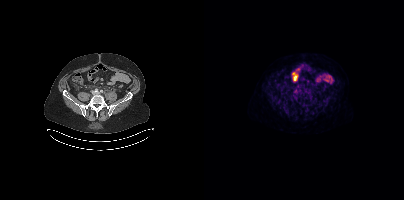
Two-panel axial: CT | PSMA PET, [18F]PSMA-1007 tracer. Acquired on Siemens Biograph mCT Flow 20. Slice position z = -589 mm. Coordinates are pixels of the whole 404×200 image, on the PET (right) panel. Small PSMA-avid focus (2 to 4 PET voxels across) near (center x, center y): (294, 95).